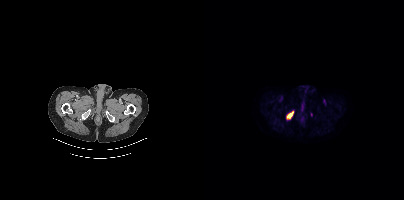
Findings: Coordinates are pixels of the whole 404×200 image, on the PET (right) panel. PSMA-avid tumor lesion bounding box (x0,y0,x1,y1): [288,112,293,117].
- Paired axial CT (left) and PSMA PET (right), [18F]PSMA-1007 tracer
- slice position z = -1562 mm
- PET matrix 200×200, 4.1 mm in-plane voxel size